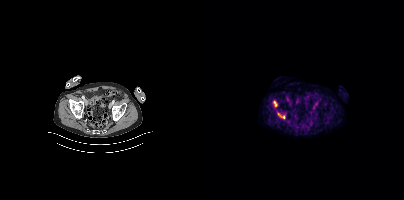
Coordinates are pixels of the whole 404×200 image, on the PET (right) panel. PSMA-avid tumor lesion bounding boxes:
| # | x0 | y0 | x1 | y1 |
|---|---|---|---|---|
| 1 | 273 | 101 | 277 | 106 |
| 2 | 278 | 113 | 284 | 118 |
Two-panel axial: CT | PSMA PET, 18F tracer. PET matrix 200×200, 4.1 mm in-plane voxel size.